- Two-panel axial: CT | PSMA PET, 68Ga tracer
- slice position z = -1011 mm
- PET matrix 200×200, 4.1 mm in-plane voxel size
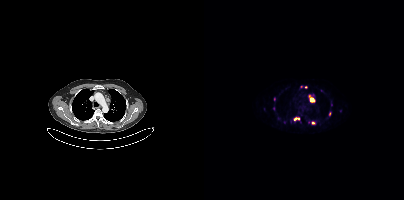
Findings: Coordinates are pixels of the whole 404×200 image, on the PET (right) panel. (showing 7 of 9 foci) PSMA-avid tumor lesion bounding boxes (x1, y1, x2, y2): x1=309 y1=95 x2=314 y2=101 | x1=294 y1=117 x2=299 y2=120. Small PSMA-avid foci (2 to 4 PET voxels across) near (center x, center y): (330, 113) | (301, 86) | (313, 122) | (305, 87) | (273, 108).